modality: PSMA PET/CT | tracer: 18F | view: axial
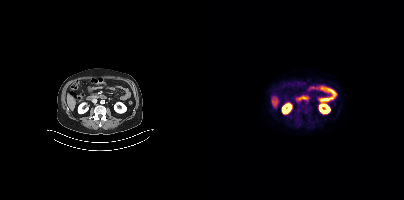
Coordinates are pixels of the whole 404×200 image, on the PET (right) panel. Small PSMA-avid focus (2 to 4 PET voxels across) near (center x, center y): (305, 111).